Paired axial CT (left) and PSMA PET (right), 18F-PSMA tracer. Acquired on Siemens Biograph mCT Flow 20. Slice 123 of 377.
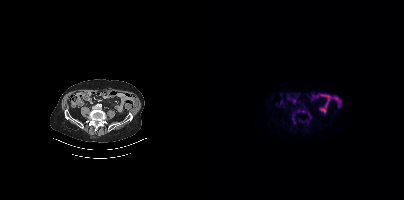
Coordinates are pixels of the whole 404×200 image, on the PET (right) panel. (showing 1 of 3 foci) Small PSMA-avid focus (2 to 4 PET voxels across) near (center x, center y): (302, 111).